modality: PSMA PET/CT | tracer: [18F]PSMA-1007 | view: axial
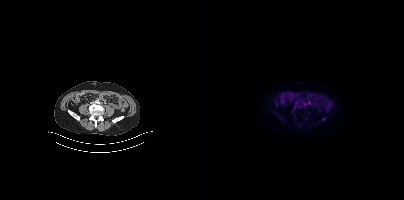
Coordinates are pixels of the whole 404×200 image, on the PET (right) panel. Small PSMA-avid focus (2 to 4 PET voxels across) near (center x, center y): (323, 119).